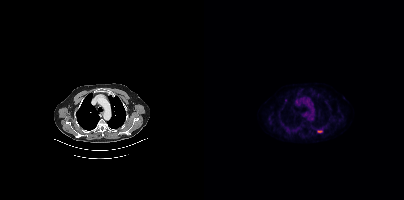
Two-panel axial: CT | PSMA PET, 18F tracer. Acquired on Siemens Biograph mCT Flow 20. Slice position z = -1018 mm. PET matrix 200×200, 4.1 mm in-plane voxel size.
Coordinates are pixels of the whole 404×200 image, on the PET (right) panel. PSMA-avid tumor lesion bounding boxes:
| # | x0 | y0 | x1 | y1 |
|---|---|---|---|---|
| 1 | 317 | 130 | 322 | 132 |